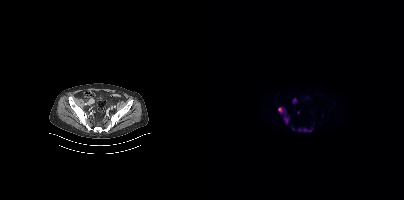
{"modality":"PSMA PET/CT","view":"axial","tracer":"[18F]PSMA-1007","image_size":[404,200],"boxes_on":"pet_panel","coord_format":"x0,y0,x1,y1","partial":true,"lesion_bboxes":[[298,128,307,131],[278,107,282,112],[293,99,297,103],[309,127,313,131],[287,117,288,122]]}